- Left: CT. Right: PSMA PET, same axial level, 18F tracer
- acquired on Siemens Biograph mCT Flow 20
- slice position z = 74 mm
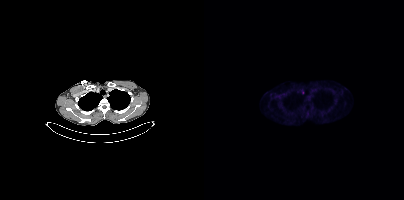
Findings: Only PSMA-avid lesion pieces thinner than 2 PET voxels on this slice (not listed).